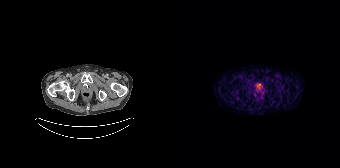
No tumor lesions annotated on this slice.